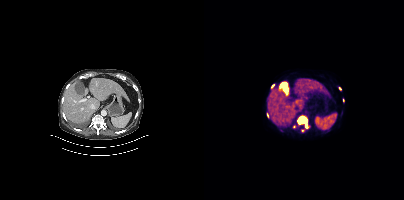
Coordinates are pixels of the whole 404×200 image, on the PET (right) panel. (showing 6 of 7 foci) PSMA-avid tumor lesion bounding boxes (x0, y0)-(x1, y1): (297, 115)-(308, 128) / (267, 113)-(268, 117). Small PSMA-avid foci (2 to 4 PET voxels across) near (center x, center y): (272, 85) / (340, 88) / (302, 130) / (293, 126).